Technique: Paired axial CT (left) and PSMA PET (right), 18F-PSMA tracer.
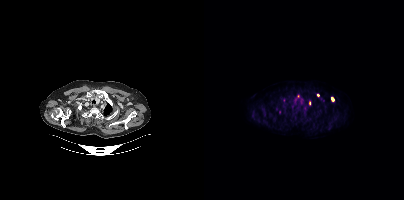
Findings: Coordinates are pixels of the whole 404×200 image, on the PET (right) panel. (showing 3 of 5 foci) PSMA-avid tumor lesion bounding box (x0,y0,x1,y1): [331,97,334,101]. Small PSMA-avid foci (2 to 4 PET voxels across) near (center x, center y): (318, 95), (309, 102).